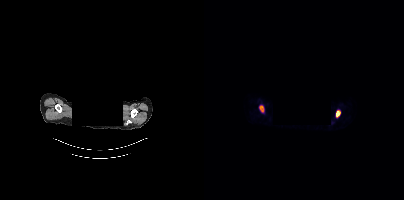
Privacy masking over the head, with the pixels inside a rectangle set to black.
Coordinates are pixels of the whole 404×200 image, on the PET (right) panel. PSMA-avid tumor lesion bounding boxes (x0,y0,x1,y1): [336,110,340,117] [260,106,263,111].